A rectangular block over the head has been blanked out for de-identification. Two-panel axial: CT | PSMA PET, 68Ga tracer. Slice position z = -898 mm.
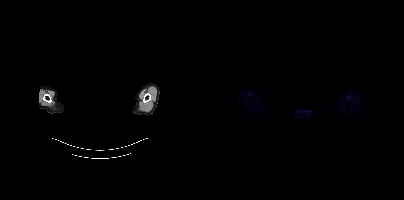
This slice has no annotated PSMA-avid lesion.